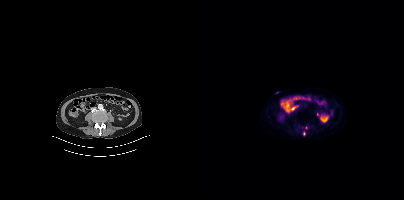
{"modality":"PSMA PET/CT","view":"axial","tracer":"18F","image_size":[404,200],"boxes_on":"pet_panel","coord_format":"x0,y0,x1,y1","partial":true,"lesion_bboxes":[]}